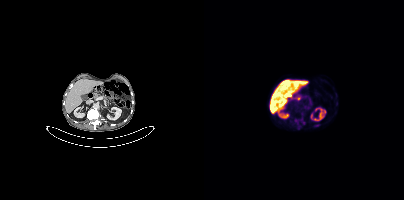
No tumor lesions annotated on this slice.